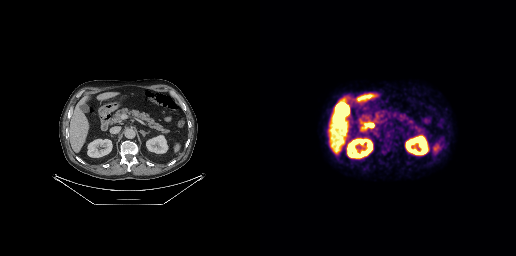
{"image_size":[516,256],"boxes_on":"pet_panel","coord_format":"x0,y0,x1,y1","psma_avid_lesions":false,"modality":"PSMA PET/CT","view":"axial","tracer":"[18F]PSMA-1007"}